Technique: Left: CT. Right: PSMA PET, same axial level, 18F-PSMA tracer. acquired on Siemens Biograph mCT Flow 20. slice 202 of 448.
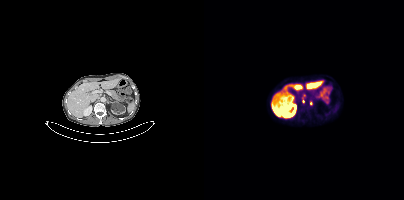
Findings: Coordinates are pixels of the whole 404×200 image, on the PET (right) panel. (showing 1 of 4 foci) Small PSMA-avid focus (2 to 4 PET voxels across) near (center x, center y): (302, 98).